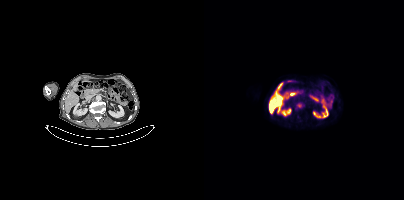
Coordinates are pixels of the whole 404×200 image, on the PET (right) panel. Small PSMA-avid focus (2 to 4 PET voxels across) near (center x, center y): (299, 105).